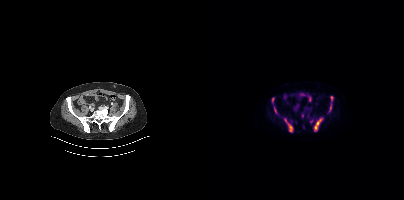
Coordinates are pixels of the whole 404×200 image, on the PET (right) panel. (showing 7 of 8 foci) PSMA-avid tumor lesion bounding boxes (x0, y0)-(x1, y1): (314, 118)-(322, 131) | (284, 118)-(293, 132) | (331, 96)-(333, 100) | (274, 107)-(276, 113) | (330, 106)-(331, 110). Small PSMA-avid foci (2 to 4 PET voxels across) near (center x, center y): (273, 99) | (311, 121).